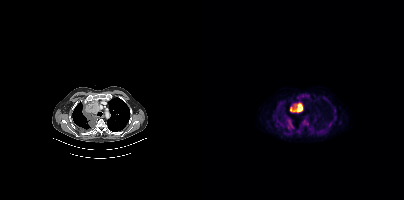
Findings: Coordinates are pixels of the whole 404×200 image, on the PET (right) panel. PSMA-avid tumor lesion bounding boxes (x0, y0)-(x1, y1): (290, 103)-(302, 112); (285, 120)-(293, 128); (302, 119)-(308, 125); (298, 94)-(305, 98). Small PSMA-avid focus (2 to 4 PET voxels across) near (center x, center y): (283, 125).
Technique: Two-panel axial: CT | PSMA PET, 18F-PSMA tracer. acquired on Siemens Biograph mCT Flow 20. slice 337 of 452. PET matrix 200×200, 4.1 mm in-plane voxel size.